Paired axial CT (left) and PSMA PET (right), [18F]PSMA-1007 tracer. Slice 55 of 436.
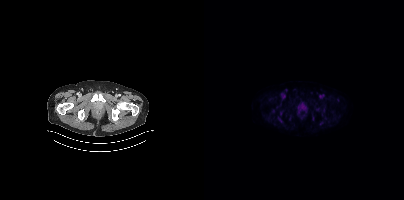
Coordinates are pixels of the whole 404×200 image, on the PET (right) panel. Small PSMA-avid focus (2 to 4 PET voxels across) near (center x, center y): (303, 106).